Paired axial CT (left) and PSMA PET (right), 18F-PSMA tracer.
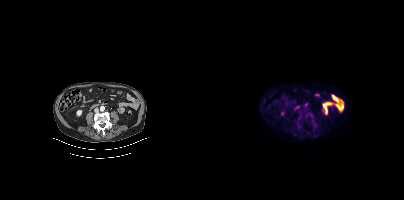
Coordinates are pixels of the whole 404×200 image, on the PET (right) panel. PSMA-avid tumor lesion bounding box (x0, y0)-(x1, y1): (309, 113)-(313, 117).